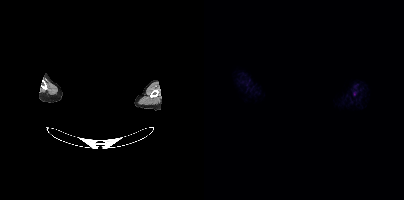
modality: PSMA PET/CT | tracer: 18F | view: axial | deidentification: facial region redacted
No PSMA-avid tumor lesions on this slice.